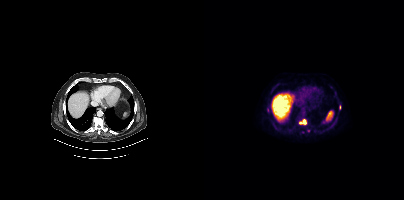
Coordinates are pixels of the whole 404×200 image, on the PET (right) panel. PSMA-avid tumor lesion bounding box (x1, y1, x2, y2): x1=299 y1=119 x2=306 y2=124. Small PSMA-avid foci (2 to 4 PET voxels across) near (center x, center y): (302, 132) / (268, 110) / (339, 107) / (308, 130).